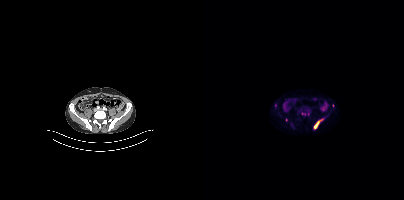
Coordinates are pixels of the whole 404×200 image, on the PET (right) panel. (showing 1 of 2 foci) PSMA-avid tumor lesion bounding box (x0, y0)-(x1, y1): (314, 119)-(322, 128).